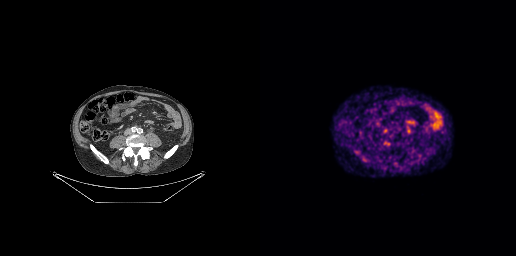
{"modality":"PSMA PET/CT","view":"axial","tracer":"68Ga","image_size":[516,256],"boxes_on":"pet_panel","coord_format":"x0,y0,x1,y1","lesion_bboxes":[],"small_foci_centers":[[385,130]]}